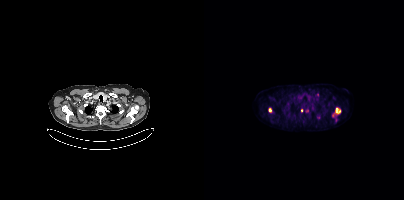
Findings: Coordinates are pixels of the whole 404×200 image, on the PET (right) panel. (showing 5 of 6 foci) PSMA-avid tumor lesion bounding boxes (x0, y0)-(x1, y1): (332, 108)-(340, 117) / (268, 108)-(271, 112). Small PSMA-avid foci (2 to 4 PET voxels across) near (center x, center y): (302, 110) / (317, 94) / (306, 110).
Technique: Left: CT. Right: PSMA PET, same axial level, 18F tracer.